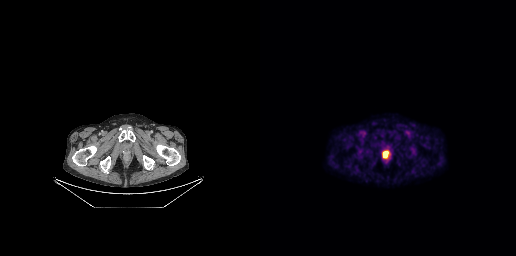
Coordinates are pixels of the whole 516×256 image, on the PET (right) panel. PSMA-avid tumor lesion bounding box (x0,y0,x1,y1): [383,151,388,157].